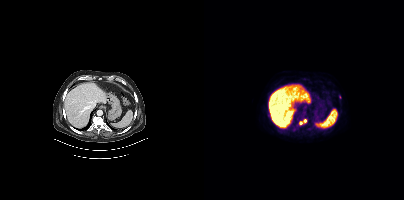
{"modality":"PSMA PET/CT","view":"axial","tracer":"18F-PSMA","image_size":[404,200],"boxes_on":"pet_panel","coord_format":"x0,y0,x1,y1","lesion_bboxes":[[299,119,306,124]],"small_foci_centers":[[339,97],[294,129]]}